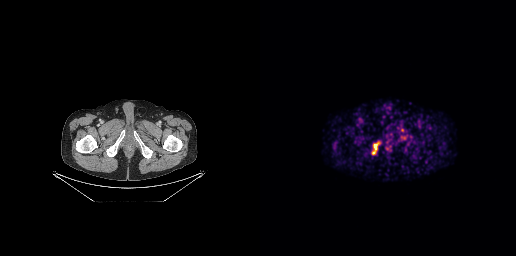
Findings: Coordinates are pixels of the whole 516×256 image, on the PET (right) panel. PSMA-avid tumor lesion bounding box (x0, y0)-(x1, y1): (374, 144)-(376, 149).
Technique: Two-panel axial: CT | PSMA PET, 68Ga-PSMA tracer. PET matrix 256×256, 2.7 mm in-plane voxel size.